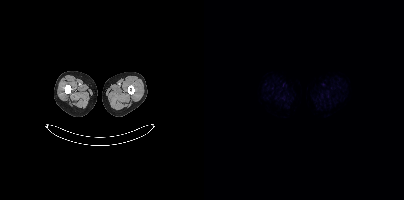
No PSMA-avid tumor lesions on this slice. Left: CT. Right: PSMA PET, same axial level, 18F-PSMA tracer. Acquired on Siemens Biograph mCT Flow 20.